Paired axial CT (left) and PSMA PET (right), 18F-PSMA tracer. Slice 49 of 442.
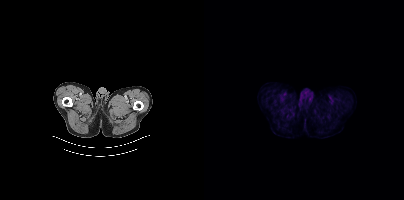
No tumor lesions annotated on this slice.